- Two-panel axial: CT | PSMA PET, 18F tracer
- slice position z = -320 mm
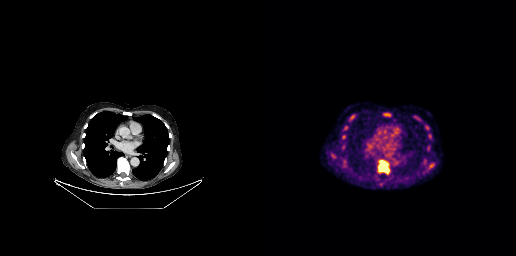
Findings: Coordinates are pixels of the whole 516×256 image, on the PET (right) panel. PSMA-avid tumor lesion bounding boxes (x1, y1, x2, y2): x1=378 y1=160 x2=389 y2=173; x1=385 y1=114 x2=389 y2=115. Small PSMA-avid foci (2 to 4 PET voxels across) near (center x, center y): (343, 136); (333, 155).